- Paired axial CT (left) and PSMA PET (right), [18F]PSMA-1007 tracer
- slice position z = -568 mm
- PET matrix 200×200, 4.1 mm in-plane voxel size
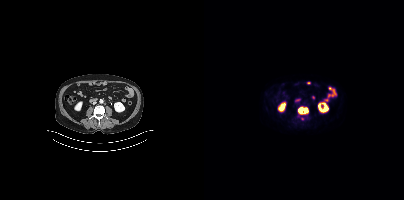
Findings: Coordinates are pixels of the whole 404×200 image, on the PET (right) panel. PSMA-avid tumor lesion bounding box (x0,y0,x1,y1): [297,106,308,114]. Small PSMA-avid focus (2 to 4 PET voxels across) near (center x, center y): (302, 118).